The face region was removed for patient privacy by blanking a rectangle over the head.
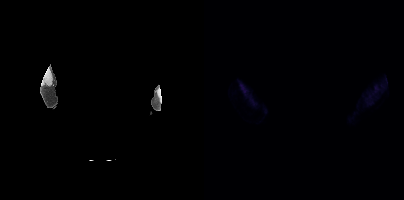
Negative for PSMA-avid disease on this slice.